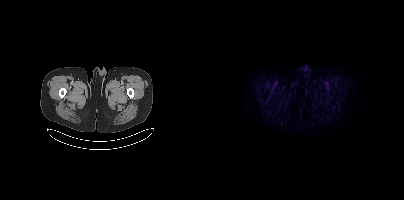
modality: PSMA PET/CT | tracer: 18F-PSMA | view: axial
Coordinates are pixels of the whole 404×200 image, on the PET (right) panel. (showing 1 of 2 foci) Small PSMA-avid focus (2 to 4 PET voxels across) near (center x, center y): (270, 90).